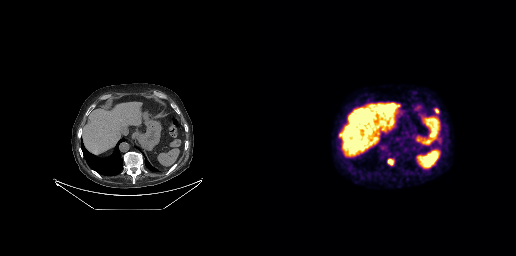
Coordinates are pixels of the whole 516×256 image, on the PET (right) panel. PSMA-avid tumor lesion bounding boxes (x1, y1, x2, y2): x1=387 y1=159 x2=393 y2=165 | x1=435 y1=109 x2=438 y2=113. Paired axial CT (left) and PSMA PET (right), [18F]PSMA-1007 tracer. Acquired on GE Discovery 690. Slice 161 of 263. PET matrix 256×256, 2.7 mm in-plane voxel size.